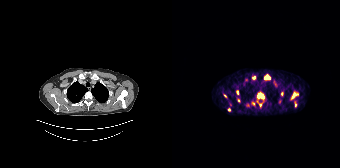
{"image_size":[340,168],"boxes_on":"pet_panel","coord_format":"x0,y0,x1,y1","partial":true,"lesion_bboxes":[[257,92,264,99],[291,92,298,99],[264,74,270,79],[273,81,277,87],[236,90,238,94],[295,101,296,106]],"small_foci_centers":[[253,77],[260,105],[229,109],[281,93],[225,95],[238,100],[247,105],[253,103]],"modality":"PSMA PET/CT","view":"axial","tracer":"[68Ga]Ga-PSMA-11"}